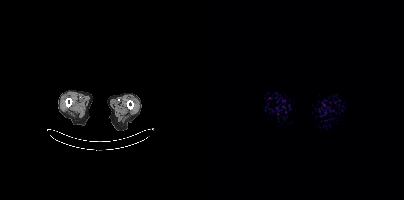
Negative for PSMA-avid disease on this slice.